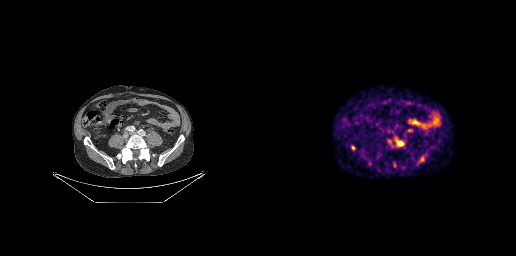
Coordinates are pixels of the whole 516×256 image, on the PET (right) panel. PSMA-avid tumor lesion bounding boxes (x0,y0,x1,y1): [398,141,402,145] [390,143,395,148] [351,145,355,150]. Small PSMA-avid foci (2 to 4 PET voxels across) near (center x, center y): (423, 157) (394, 164). Left: CT. Right: PSMA PET, same axial level, 68Ga-PSMA tracer. Acquired on GE Discovery 690. PET matrix 256×256, 2.7 mm in-plane voxel size.